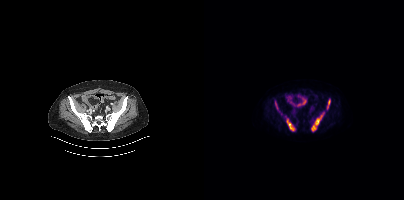
Coordinates are pixels of the whole 404×200 image, on the PET (right) panel. PSMA-avid tumor lesion bounding boxes (x1, y1, x2, y2): x1=311 y1=113 x2=323 y2=131 / x1=286 y1=118 x2=295 y2=131 / x1=327 y1=99 x2=330 y2=109 / x1=275 y1=102 x2=277 y2=109.